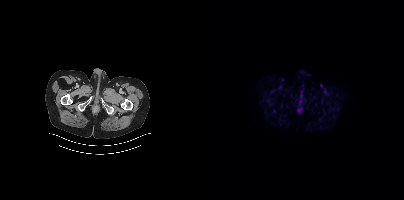
Two-panel axial: CT | PSMA PET, 18F-PSMA tracer. Acquired on Siemens Biograph mCT Flow 20. Slice 48 of 413. PET matrix 200×200, 4.1 mm in-plane voxel size. This slice has no annotated PSMA-avid lesion.